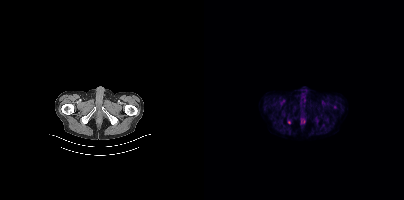
- Left: CT. Right: PSMA PET, same axial level, 18F-PSMA tracer
- acquired on Siemens Biograph mCT Flow 20
- PET matrix 200×200, 4.1 mm in-plane voxel size
Findings: Only PSMA-avid lesion pieces thinner than 2 PET voxels on this slice (not listed).